Technique: Paired axial CT (left) and PSMA PET (right), [18F]PSMA-1007 tracer. PET matrix 200×200, 4.1 mm in-plane voxel size.
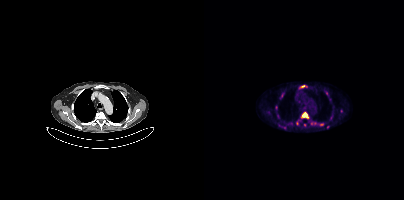
Findings: Coordinates are pixels of the whole 404×200 image, on the PET (right) panel. (showing 3 of 4 foci) PSMA-avid tumor lesion bounding box (x0,y0,x1,y1): [301,112,308,118]. Small PSMA-avid foci (2 to 4 PET voxels across) near (center x, center y): (302, 86), (326, 92).